- Two-panel axial: CT | PSMA PET, 18F tracer
- acquired on Siemens Biograph mCT Flow 20
- slice 396 of 454
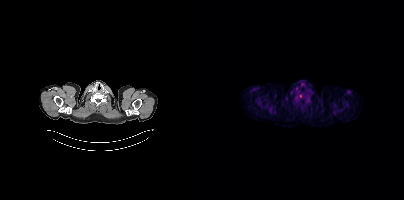
Findings: Coordinates are pixels of the whole 404×200 image, on the PET (right) panel. Small PSMA-avid focus (2 to 4 PET voxels across) near (center x, center y): (300, 95).